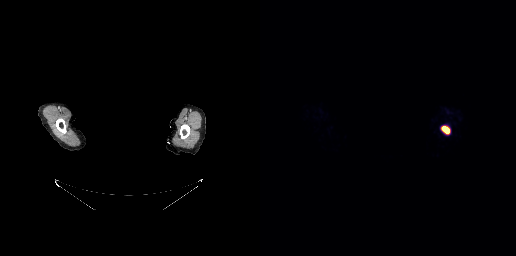
An anonymization step blacked out a rectangle over the head in this scan. Left: CT. Right: PSMA PET, same axial level, 68Ga tracer. Coordinates are pixels of the whole 516×256 image, on the PET (right) panel. PSMA-avid tumor lesion bounding box (x0,y0,x1,y1): [442,126,449,133].